Two-panel axial: CT | PSMA PET, 18F tracer. PET matrix 256×256, 2.7 mm in-plane voxel size.
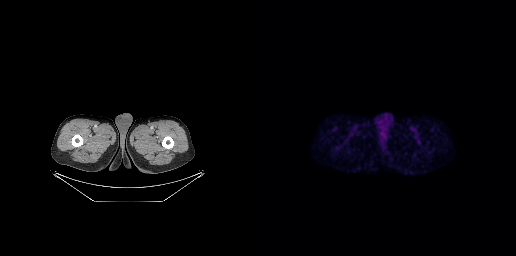
This slice has no annotated PSMA-avid lesion.